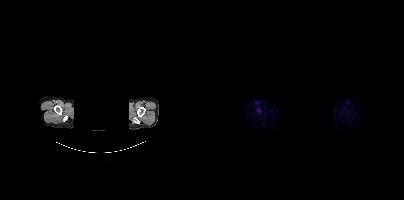
{"modality":"PSMA PET/CT","view":"axial","tracer":"18F-PSMA","image_size":[404,200],"boxes_on":"pet_panel","coord_format":"x0,y0,x1,y1","de-identification":"head region blanked (face removed)","partial":true,"lesion_bboxes":[]}